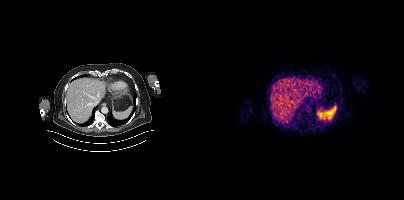
Two-panel axial: CT | PSMA PET, 68Ga tracer. Slice position z = -1116 mm. This slice has no annotated PSMA-avid lesion.